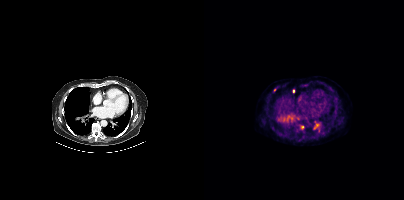
Coordinates are pixels of the whole 404×200 image, on the PET (right) panel. PSMA-avid tumor lesion bounding boxes (partial; 3 more foci not listed):
| # | x0 | y0 | x1 | y1 |
|---|---|---|---|---|
| 1 | 313 | 124 | 318 | 129 |
Small PSMA-avid foci (2 to 4 PET voxels across) near (center x, center y): (302, 127); (293, 91); (274, 90).
Paired axial CT (left) and PSMA PET (right), [18F]PSMA-1007 tracer.